Left: CT. Right: PSMA PET, same axial level, 18F tracer. Acquired on Siemens Biograph 64-4R TruePoint. Slice 67 of 165.
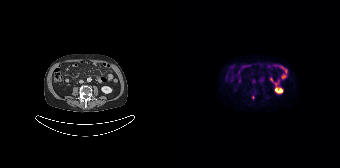
Coordinates are pixels of the whole 340×168 image, on the PET (right) panel. Small PSMA-avid focus (2 to 4 PET voxels across) near (center x, center y): (253, 97).